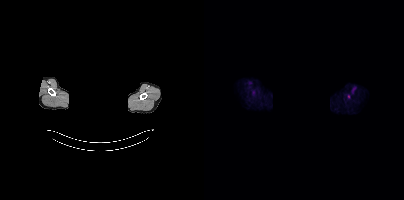
- the head region is masked for de-identification
- Paired axial CT (left) and PSMA PET (right), 18F tracer
- acquired on Siemens Biograph mCT Flow 20
- slice position z = 1804 mm
- PET matrix 200×200, 4.1 mm in-plane voxel size
Findings: Coordinates are pixels of the whole 404×200 image, on the PET (right) panel. Small PSMA-avid focus (2 to 4 PET voxels across) near (center x, center y): (348, 96).